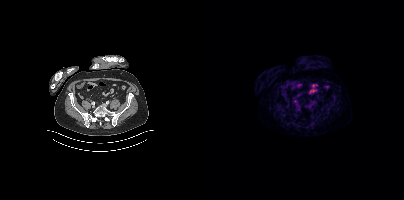
Findings: No tumor lesions annotated on this slice.
- Two-panel axial: CT | PSMA PET, [68Ga]Ga-PSMA-11 tracer
- acquired on Siemens Biograph mCT Flow 20
- PET matrix 200×200, 4.1 mm in-plane voxel size